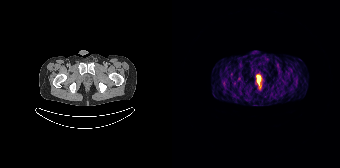
Coordinates are pixels of the whole 340×168 image, on the PET (right) panel. PSMA-avid tumor lesion bounding box (x1, y1, x2, y2): x1=257 y1=78 x2=260 y2=82. Paired axial CT (left) and PSMA PET (right), [68Ga]Ga-PSMA-11 tracer. Slice position z = -924 mm. PET matrix 168×168, 4.1 mm in-plane voxel size.